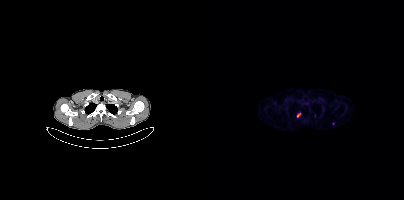
modality: PSMA PET/CT | tracer: 68Ga-PSMA | view: axial | PET matrix: 200×200
Coordinates are pixels of the whole 404×200 image, on the PET (right) panel. (showing 1 of 2 foci) PSMA-avid tumor lesion bounding box (x1, y1, x2, y2): x1=297 y1=113 x2=301 y2=117.